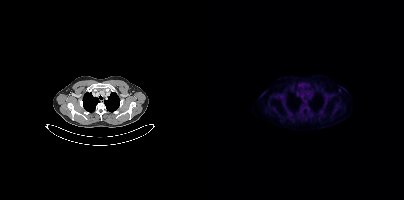
- Paired axial CT (left) and PSMA PET (right), 18F tracer
- slice position z = -1152 mm
- PET matrix 200×200, 4.1 mm in-plane voxel size
Findings: Coordinates are pixels of the whole 404×200 image, on the PET (right) panel. Small PSMA-avid focus (2 to 4 PET voxels across) near (center x, center y): (339, 90).